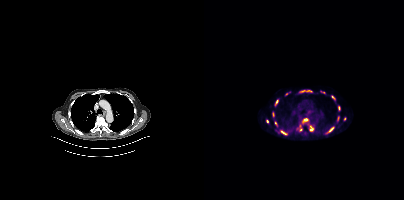
Coordinates are pixels of the whole 404×200 image, on the PET (right) panel. (showing 14 of 17 foci) PSMA-avid tumor lesion bounding boxes (x0, y0)-(x1, y1): (299, 89)-(312, 93) | (302, 118)-(308, 123) | (309, 125)-(313, 131) | (280, 130)-(287, 134) | (275, 100)-(278, 105) | (338, 106)-(340, 110) | (272, 112)-(274, 116) | (331, 96)-(335, 99) | (329, 127)-(333, 131). Small PSMA-avid foci (2 to 4 PET voxels across) near (center x, center y): (267, 121) | (301, 129) | (275, 123) | (323, 92) | (344, 118).
modality: PSMA PET/CT | tracer: [18F]PSMA-1007 | view: axial